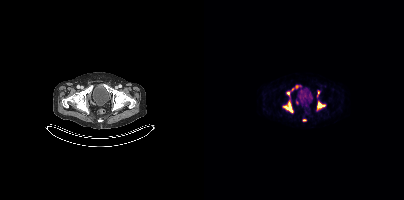
Paired axial CT (left) and PSMA PET (right), 18F tracer. Acquired on Siemens Biograph mCT Flow 20. Slice position z = -971 mm.
Coordinates are pixels of the whole 404×200 image, on the PET (right) panel. PSMA-avid tumor lesion bounding boxes (partial; 1 more focus not listed):
| # | x0 | y0 | x1 | y1 |
|---|---|---|---|---|
| 1 | 283 | 101 | 292 | 112 |
| 2 | 317 | 102 | 324 | 108 |
Small PSMA-avid foci (2 to 4 PET voxels across) near (center x, center y): (297, 102); (288, 93); (318, 93); (296, 86); (292, 89).